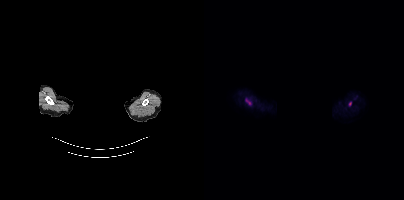
De-identified by setting a box covering the face to black before release.
Coordinates are pixels of the whole 404×200 image, on the PET (right) panel. PSMA-avid tumor lesion bounding box (x1, y1, x2, y2): x1=245 y1=98 x2=251 y2=104. Small PSMA-avid focus (2 to 4 PET voxels across) near (center x, center y): (350, 103).